Paired axial CT (left) and PSMA PET (right), 18F tracer. Slice 25 of 431. PET matrix 200×200, 4.1 mm in-plane voxel size.
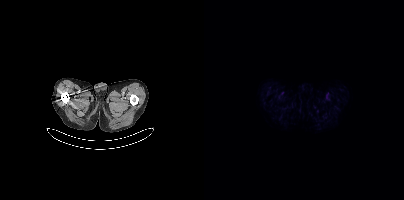
No tumor lesions annotated on this slice.